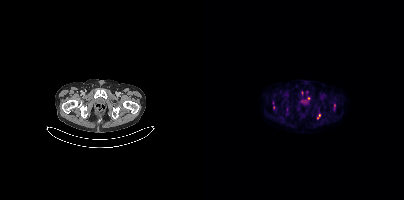
Two-panel axial: CT | PSMA PET, 18F tracer. Acquired on Siemens Biograph mCT Flow 20.
Coordinates are pixels of the whole 404×200 image, on the PET (right) panel. PSMA-avid tumor lesion bounding boxes (partial; 2 more foci not listed):
| # | x0 | y0 | x1 | y1 |
|---|---|---|---|---|
| 1 | 317 | 114 | 320 | 118 |
Small PSMA-avid foci (2 to 4 PET voxels across) near (center x, center y): (273, 107); (308, 97); (334, 105).